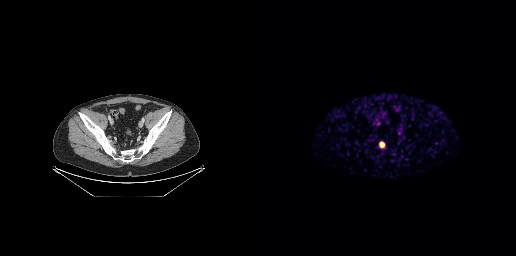
Two-panel axial: CT | PSMA PET, 68Ga tracer. Acquired on GE Discovery 690. Slice position z = -811 mm. Coordinates are pixels of the whole 516×256 image, on the PET (right) panel. Small PSMA-avid focus (2 to 4 PET voxels across) near (center x, center y): (382, 144).